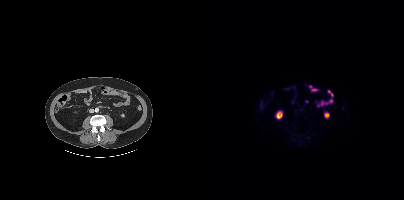
This slice has no annotated PSMA-avid lesion.